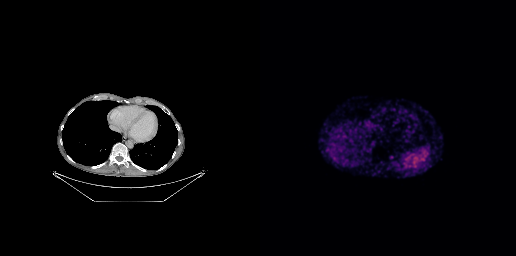
Left: CT. Right: PSMA PET, same axial level, 68Ga-PSMA tracer. Acquired on GE Discovery 690. Slice position z = -519 mm. PET matrix 256×256, 2.7 mm in-plane voxel size. Negative for PSMA-avid disease on this slice.